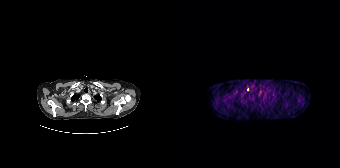
modality: PSMA PET/CT | tracer: [68Ga]Ga-PSMA-11 | view: axial | PET matrix: 168×168
Coordinates are pixels of the whole 340×168 image, on the PET (right) panel. Small PSMA-avid focus (2 to 4 PET voxels across) near (center x, center y): (247, 89).